- Two-panel axial: CT | PSMA PET, 18F-PSMA tracer
- slice position z = -436 mm
- PET matrix 200×200, 4.1 mm in-plane voxel size
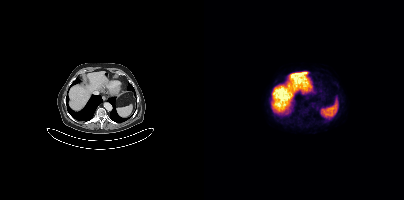
Findings: No PSMA-avid tumor lesions on this slice.